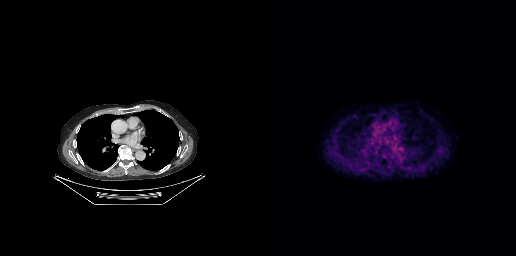
No PSMA-avid tumor lesions on this slice.